Technique: Paired axial CT (left) and PSMA PET (right), [68Ga]Ga-PSMA-11 tracer.
Note: Any black rectangle over the head is a privacy mask, not anatomy.
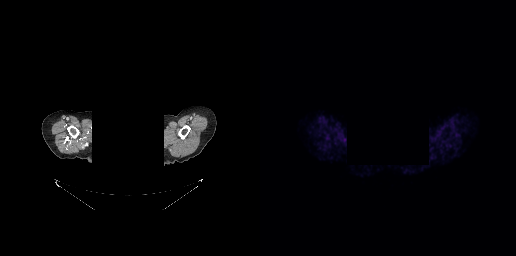
Findings: Negative for PSMA-avid disease on this slice.